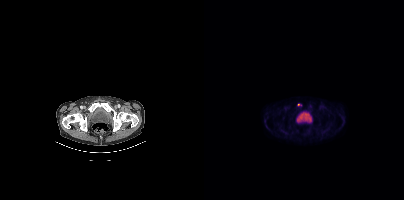
Findings: Coordinates are pixels of the whole 404×200 image, on the PET (right) panel. Small PSMA-avid focus (2 to 4 PET voxels across) near (center x, center y): (298, 104).
Technique: Two-panel axial: CT | PSMA PET, [18F]PSMA-1007 tracer. acquired on Siemens Biograph mCT Flow 20. slice position z = -431 mm. PET matrix 200×200, 4.1 mm in-plane voxel size.